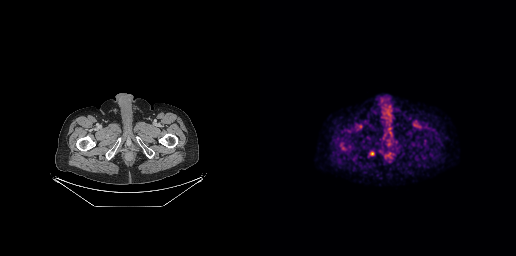
Technique: Left: CT. Right: PSMA PET, same axial level, 18F tracer. acquired on GE Discovery 690. slice 37 of 263. PET matrix 256×256, 2.7 mm in-plane voxel size.
Findings: Coordinates are pixels of the whole 516×256 image, on the PET (right) panel. PSMA-avid tumor lesion bounding box (x0,y0,x1,y1): [370,152,374,155].